Left: CT. Right: PSMA PET, same axial level, 18F tracer. Acquired on Siemens Biograph mCT Flow 20.
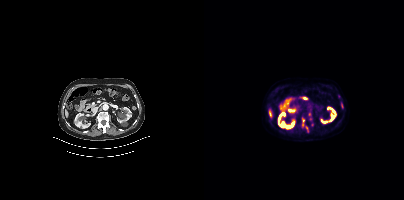
Coordinates are pixels of the whole 404×200 image, on the PET (right) panel. PSMA-avid tumor lesion bounding boxes:
| # | x0 | y0 | x1 | y1 |
|---|---|---|---|---|
| 1 | 301 | 118 | 304 | 127 |
| 2 | 341 | 104 | 343 | 108 |
Small PSMA-avid foci (2 to 4 PET voxels across) near (center x, center y): (309, 113); (312, 124); (306, 127).